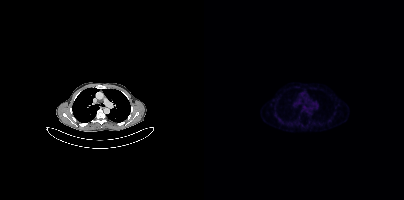
Technique: Left: CT. Right: PSMA PET, same axial level, 68Ga-PSMA tracer. slice position z = -1210 mm. PET matrix 200×200, 4.1 mm in-plane voxel size.
Findings: Negative for PSMA-avid disease on this slice.